Two-panel axial: CT | PSMA PET, 18F-PSMA tracer. Slice 36 of 405.
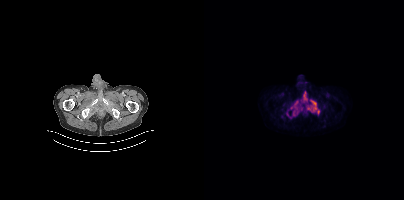
Coordinates are pixels of the whole 404×200 image, on the PET (right) panel. PSMA-avid tumor lesion bounding boxes (partial; 2 more foci not listed):
| # | x0 | y0 | x1 | y1 |
|---|---|---|---|---|
| 1 | 307 | 99 | 319 | 113 |
| 2 | 291 | 100 | 298 | 115 |
| 3 | 303 | 91 | 307 | 102 |
Small PSMA-avid foci (2 to 4 PET voxels across) near (center x, center y): (287, 113); (301, 109).